- Two-panel axial: CT | PSMA PET, [68Ga]Ga-PSMA-11 tracer
- slice position z = -1128 mm
- PET matrix 168×168, 4.1 mm in-plane voxel size
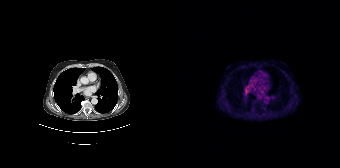
Findings: No tumor lesions annotated on this slice.